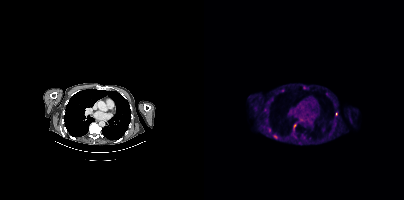
- Left: CT. Right: PSMA PET, same axial level, [18F]PSMA-1007 tracer
- acquired on Siemens Biograph mCT Flow 20
- PET matrix 200×200, 4.1 mm in-plane voxel size
Findings: Coordinates are pixels of the whole 404×200 image, on the PET (right) panel. (showing 6 of 7 foci) Small PSMA-avid foci (2 to 4 PET voxels across) near (center x, center y): (304, 87) | (294, 125) | (275, 137) | (282, 90) | (271, 99) | (336, 114).